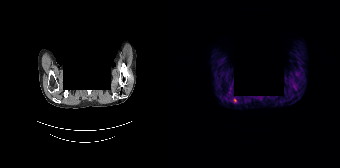
Facial anatomy redacted by setting a rectangular region of the head to black.
Coordinates are pixels of the whole 340×168 image, on the PET (right) panel. PSMA-avid tumor lesion bounding box (x1, y1, x2, y2): x1=233 y1=98 x2=236 y2=102.